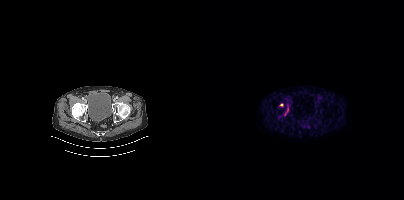
Coordinates are pixels of the whole 404×200 image, on the PET (right) panel. PSMA-avid tumor lesion bounding box (x0, y0)-(x1, y1): (285, 107)-(288, 115). Small PSMA-avid focus (2 to 4 PET voxels across) near (center x, center y): (281, 104). Left: CT. Right: PSMA PET, same axial level, 18F tracer. Slice 60 of 427. PET matrix 200×200, 4.1 mm in-plane voxel size.